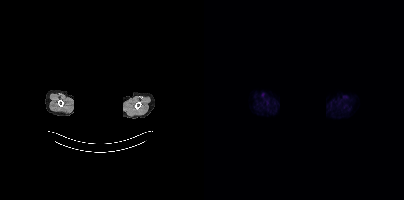
deidentification: face masked with black rectangle | modality: PSMA PET/CT | tracer: 18F | view: axial
No tumor lesions annotated on this slice.